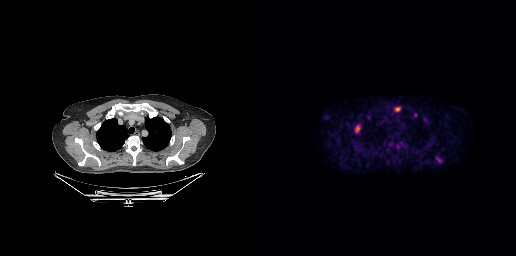
Coordinates are pixels of the whole 516×256 image, on the PET (right) panel. (showing 2 of 3 foci) PSMA-avid tumor lesion bounding box (x0, y0)-(x1, y1): (355, 126)-(359, 132). Small PSMA-avid focus (2 to 4 PET voxels across) near (center x, center y): (397, 109).